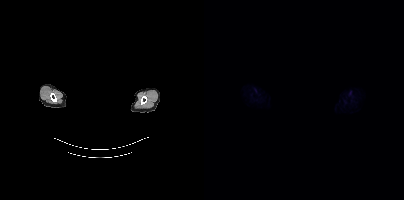
Negative for PSMA-avid disease on this slice. Left: CT. Right: PSMA PET, same axial level, 18F tracer. Slice 402 of 427. De-identified by setting a box covering the face to black before release.